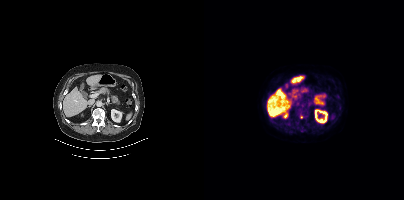
Coordinates are pixels of the whole 404×200 image, on the PET (right) panel. (showing 3 of 4 foci) PSMA-avid tumor lesion bounding boxes (x0,y0,x1,y1): [296,108,306,118], [288,121,292,125]. Small PSMA-avid focus (2 to 4 PET voxels across) near (center x, center y): (338, 96).